modality: PSMA PET/CT | tracer: 18F | view: axial
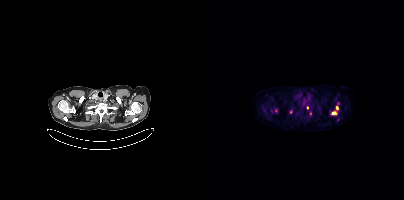
Coordinates are pixels of the whole 404×200 image, on the PET (right) panel. (showing 5 of 6 foci) PSMA-avid tumor lesion bounding box (x0, y0)-(x1, y1): (332, 111)-(336, 114). Small PSMA-avid foci (2 to 4 PET voxels across) near (center x, center y): (291, 111) / (337, 108) / (307, 107) / (310, 113).